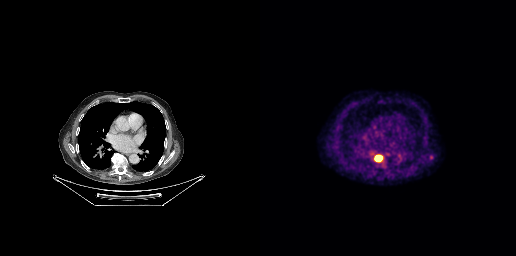
Coordinates are pixels of the whole 516×256 image, on the PET (right) panel. PSMA-avid tumor lesion bounding boxes (x1, y1, x2, y2): x1=370 y1=151 x2=382 y2=161; x1=383 y1=160 x2=387 y2=165. Small PSMA-avid focus (2 to 4 PET voxels across) near (center x, center y): (431, 157).